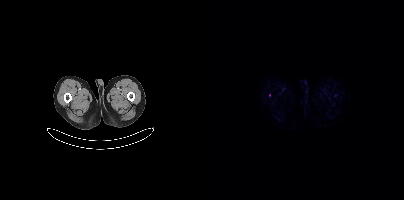
Coordinates are pixels of the whole 404×200 image, on the PET (right) panel. Small PSMA-avid focus (2 to 4 PET voxels across) near (center x, center y): (269, 94).